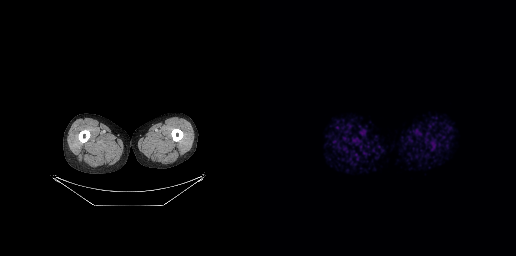
Two-panel axial: CT | PSMA PET, [18F]PSMA-1007 tracer. Slice 4 of 263. PET matrix 256×256, 2.7 mm in-plane voxel size. No tumor lesions annotated on this slice.